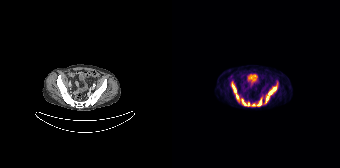
Coordinates are pixels of the whole 340×168 image, on the PET (right) panel. PSMA-avid tumor lesion bounding boxes (x1, y1, x2, y2): x1=231 y1=82 x2=249 y2=106 / x1=265 y1=81 x2=278 y2=103 / x1=252 y1=98 x2=261 y2=106.